- Paired axial CT (left) and PSMA PET (right), 68Ga tracer
- slice position z = -1138 mm
- PET matrix 200×200, 4.1 mm in-plane voxel size
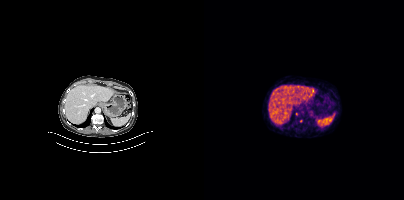
Findings: Coordinates are pixels of the whole 404×200 image, on the PET (right) panel. (showing 1 of 2 foci) Small PSMA-avid focus (2 to 4 PET voxels across) near (center x, center y): (300, 120).